Technique: Paired axial CT (left) and PSMA PET (right), 18F-PSMA tracer.
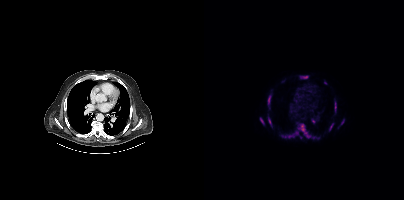
Findings: Coordinates are pixels of the whole 404×200 image, on the PET (right) panel. (showing 10 of 11 foci) PSMA-avid tumor lesion bounding boxes (x0, y0)-(x1, y1): (281, 123)-(310, 138); (267, 94)-(271, 108); (334, 101)-(336, 112); (329, 123)-(333, 130); (301, 76)-(307, 78); (341, 119)-(344, 124). Small PSMA-avid foci (2 to 4 PET voxels across) near (center x, center y): (325, 83); (314, 121); (317, 137); (260, 117).